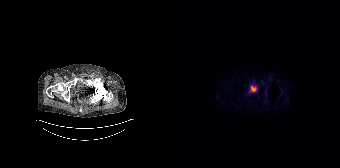
No tumor lesions annotated on this slice. Left: CT. Right: PSMA PET, same axial level, [18F]PSMA-1007 tracer. Slice position z = -1160 mm. PET matrix 168×168, 4.1 mm in-plane voxel size.